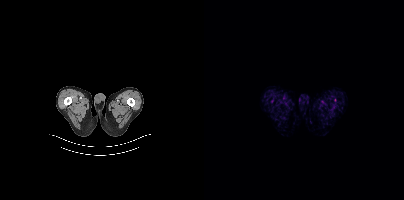
{"modality":"PSMA PET/CT","view":"axial","tracer":"18F-PSMA","image_size":[404,200],"boxes_on":"pet_panel","coord_format":"x0,y0,x1,y1","psma_avid_lesions":false}